- Left: CT. Right: PSMA PET, same axial level, 18F-PSMA tracer
- acquired on Siemens Biograph mCT Flow 20
- slice position z = -964 mm
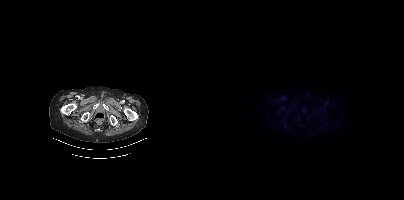
Findings: Negative for PSMA-avid disease on this slice.